- Left: CT. Right: PSMA PET, same axial level, 18F tracer
- slice position z = -1480 mm
- PET matrix 200×200, 4.1 mm in-plane voxel size
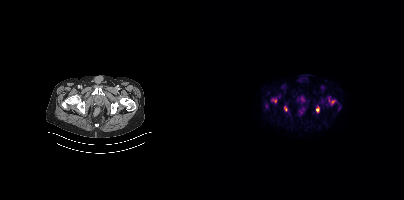
Findings: Coordinates are pixels of the whole 404×200 image, on the PET (right) panel. (showing 3 of 4 foci) Small PSMA-avid foci (2 to 4 PET voxels across) near (center x, center y): (317, 109), (333, 101), (285, 109).